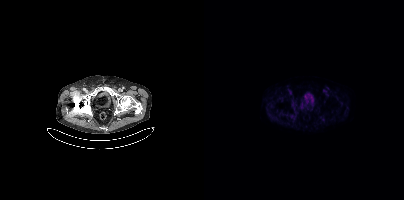
- Left: CT. Right: PSMA PET, same axial level, 18F tracer
- slice position z = -1020 mm
- PET matrix 200×200, 4.1 mm in-plane voxel size
Findings: Negative for PSMA-avid disease on this slice.